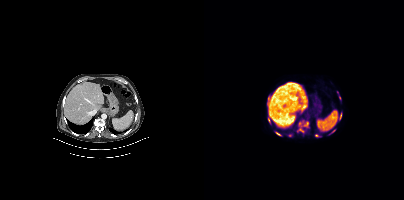
Coordinates are pixels of the whole 404×200 image, on the PET (right) panel. PSMA-avid tumor lesion bounding boxes (x0,y0,x1,y1): [276,132,280,135], [267,100,268,104]. Small PSMA-avid foci (2 to 4 PET voxels across) near (center x, center y): (340, 117), (316, 135), (269, 121). Left: CT. Right: PSMA PET, same axial level, 18F tracer. Slice 200 of 367.